- Paired axial CT (left) and PSMA PET (right), 18F-PSMA tracer
- acquired on Siemens Biograph mCT Flow 20
- PET matrix 200×200, 4.1 mm in-plane voxel size
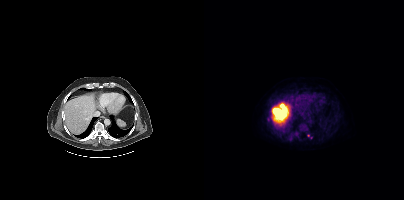
Findings: Coordinates are pixels of the whole 404×200 image, on the PET (right) panel. (showing 2 of 4 foci) PSMA-avid tumor lesion bounding box (x0, y0)-(x1, y1): (290, 136)-(291, 140). Small PSMA-avid focus (2 to 4 PET voxels across) near (center x, center y): (308, 135).